- Two-panel axial: CT | PSMA PET, [68Ga]Ga-PSMA-11 tracer
- acquired on Siemens Biograph 64-4R TruePoint
- slice 14 of 195
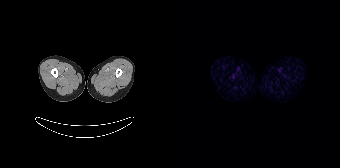
Findings: No PSMA-avid tumor lesions on this slice.